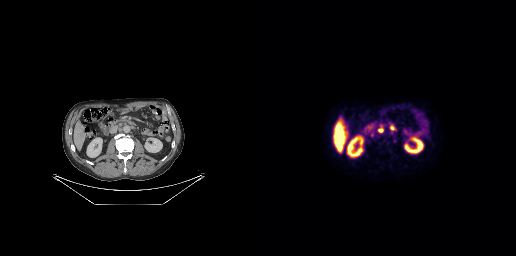
Technique: Left: CT. Right: PSMA PET, same axial level, 18F-PSMA tracer. PET matrix 256×256, 2.7 mm in-plane voxel size.
Findings: Coordinates are pixels of the whole 516×256 image, on the PET (right) panel. PSMA-avid tumor lesion bounding boxes (x0,y0,x1,y1): [378,125,383,132]; [390,125,395,130].